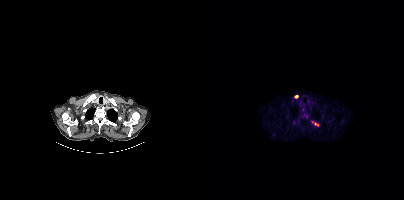
Coordinates are pixels of the whole 404×200 image, on the PET (right) panel. (showing 5 of 6 foci) Small PSMA-avid foci (2 to 4 PET voxels across) near (center x, center y): (306, 115) (294, 122) (296, 96) (316, 124) (303, 109). Left: CT. Right: PSMA PET, same axial level, 18F-PSMA tracer. Acquired on Siemens Biograph mCT Flow 20. PET matrix 200×200, 4.1 mm in-plane voxel size.